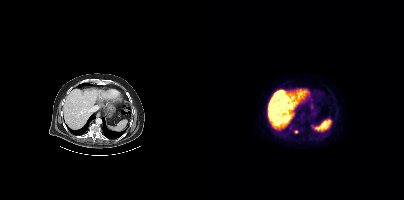
Left: CT. Right: PSMA PET, same axial level, [18F]PSMA-1007 tracer. Acquired on Siemens Biograph mCT Flow 20. PET matrix 200×200, 4.1 mm in-plane voxel size. Coordinates are pixels of the whole 404×200 image, on the PET (right) panel. Small PSMA-avid focus (2 to 4 PET voxels across) near (center x, center y): (295, 131).